modality: PSMA PET/CT | tracer: [68Ga]Ga-PSMA-11 | view: axial | PET matrix: 168×168
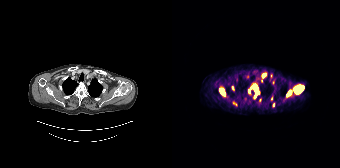
Coordinates are pixels of the whole 340×168 image, on the PET (right) panel. (showing 11 of 14 foci) PSMA-avid tumor lesion bounding boxes (x0,y0,x1,y1): [293,86,303,93] [254,88,259,97] [287,90,291,96] [220,90,224,94] [253,84,256,88]. Small PSMA-avid foci (2 to 4 PET voxels across) near (center x, center y): (263, 75) (261, 80) (232, 87) (248, 91) (271, 76) (260, 99).